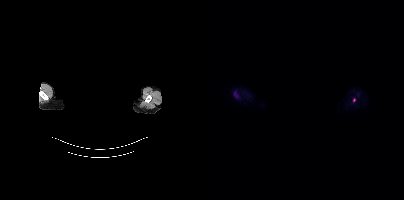
Findings: Coordinates are pixels of the whole 404×200 image, on the PET (right) panel. Small PSMA-avid focus (2 to 4 PET voxels across) near (center x, center y): (354, 100).
Technique: Paired axial CT (left) and PSMA PET (right), 18F tracer. acquired on Siemens Biograph mCT Flow 20.
Note: Face de-identified by blanking a block of the head.